Paired axial CT (left) and PSMA PET (right), 18F-PSMA tracer. Acquired on Siemens Biograph mCT Flow 20. Slice position z = -1104 mm.
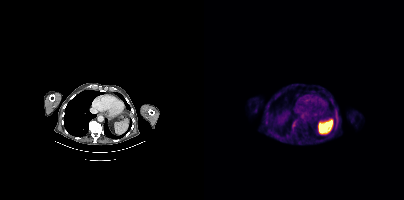
This slice has no annotated PSMA-avid lesion.